Two-panel axial: CT | PSMA PET, 18F-PSMA tracer.
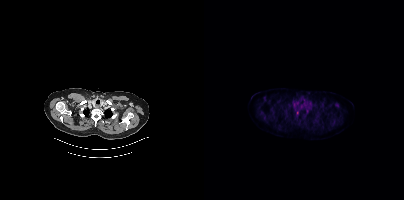
Coordinates are pixels of the whole 404×200 image, on the PET (right) panel. Small PSMA-avid focus (2 to 4 PET voxels across) near (center x, center y): (297, 112).